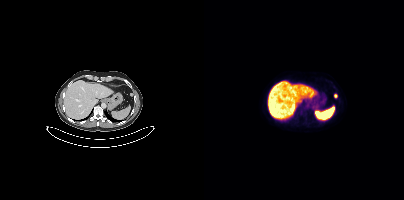
Technique: Two-panel axial: CT | PSMA PET, 18F-PSMA tracer. acquired on Siemens Biograph mCT Flow 20. PET matrix 200×200, 4.1 mm in-plane voxel size.
Findings: Coordinates are pixels of the whole 404×200 image, on the PET (right) panel. Small PSMA-avid focus (2 to 4 PET voxels across) near (center x, center y): (335, 95).